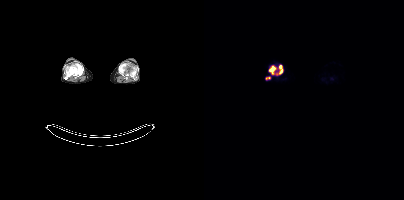
- Paired axial CT (left) and PSMA PET (right), [18F]PSMA-1007 tracer
- slice position z = -1457 mm
- PET matrix 200×200, 4.1 mm in-plane voxel size
Findings: Coordinates are pixels of the whole 404×200 image, on the PET (right) panel. PSMA-avid tumor lesion bounding boxes (x0,y0,x1,y1): [269,66,275,74] [279,65,282,73] [266,77,270,79].